Technique: Two-panel axial: CT | PSMA PET, 18F-PSMA tracer. slice 77 of 385. PET matrix 200×200, 4.1 mm in-plane voxel size.
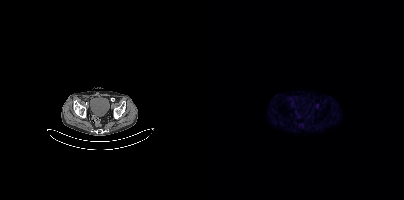
Findings: Negative for PSMA-avid disease on this slice.